modality: PSMA PET/CT | tracer: [18F]PSMA-1007 | view: axial | PET matrix: 200×200
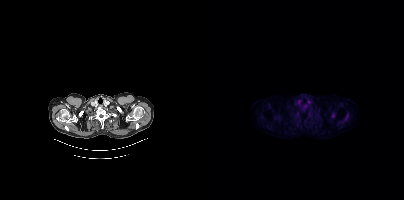
Coordinates are pixels of the whole 404×200 image, on the PET (right) panel. PSMA-avid tumor lesion bounding boxes (x1, y1, x2, y2): x1=343 y1=114 x2=348 y2=122 / x1=332 y1=113 x2=334 y2=117.